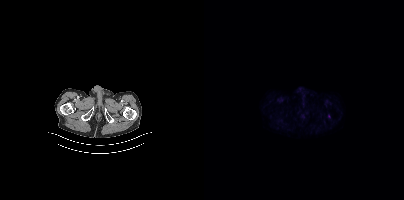
Two-panel axial: CT | PSMA PET, 18F-PSMA tracer. PET matrix 200×200, 4.1 mm in-plane voxel size. Coordinates are pixels of the whole 404×200 image, on the PET (right) panel. Small PSMA-avid focus (2 to 4 PET voxels across) near (center x, center y): (329, 116).